Paired axial CT (left) and PSMA PET (right), 68Ga-PSMA tracer. PET matrix 256×256, 2.7 mm in-plane voxel size.
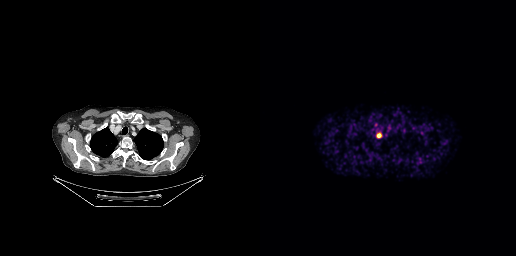
Coordinates are pixels of the whole 516×256 image, on the PET (right) panel. PSMA-avid tumor lesion bounding boxes:
| # | x0 | y0 | x1 | y1 |
|---|---|---|---|---|
| 1 | 377 | 133 | 381 | 137 |